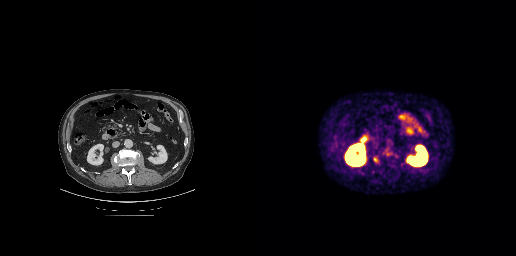
Coordinates are pixels of the whole 516×256 image, on the PET (right) panel. PSMA-avid tumor lesion bounding boxes:
| # | x0 | y0 | x1 | y1 |
|---|---|---|---|---|
| 1 | 373 | 156 | 378 | 162 |
Left: CT. Right: PSMA PET, same axial level, 18F-PSMA tracer. Acquired on GE Discovery 690. Slice 129 of 263.